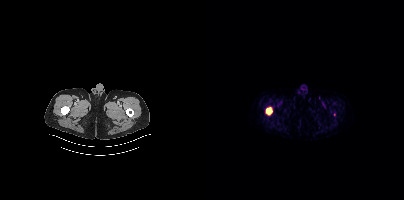
Technique: Paired axial CT (left) and PSMA PET (right), [18F]PSMA-1007 tracer. acquired on Siemens Biograph mCT Flow 20. slice 19 of 444. PET matrix 200×200, 4.1 mm in-plane voxel size.
Findings: Coordinates are pixels of the whole 404×200 image, on the PET (right) panel. PSMA-avid tumor lesion bounding box (x0,y0,x1,y1): [266,107,272,114].